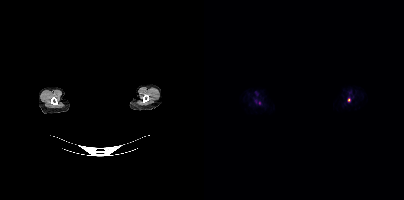
Two-panel axial: CT | PSMA PET, 18F tracer. Any black rectangle over the head is a privacy mask, not anatomy. Coordinates are pixels of the whole 404×200 image, on the PET (right) panel. Small PSMA-avid focus (2 to 4 PET voxels across) near (center x, center y): (348, 99).